modality: PSMA PET/CT | tracer: 68Ga | view: axial | PET matrix: 168×168
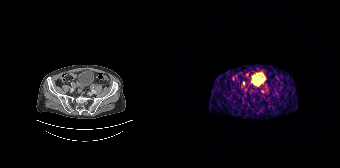
Coordinates are pixels of the whole 340×168 image, on the PET (right) panel. Small PSMA-avid focus (2 to 4 PET voxels across) near (center x, center y): (243, 83).